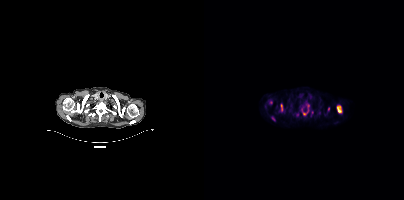
Findings: Coordinates are pixels of the whole 404×200 image, on the PET (right) panel. (showing 5 of 8 foci) PSMA-avid tumor lesion bounding boxes (x0,y0,x1,y1): [337,105,341,112] [281,104,282,111] [303,112,307,115]. Small PSMA-avid foci (2 to 4 PET voxels across) near (center x, center y): (307, 105) (328, 108).
Technique: Two-panel axial: CT | PSMA PET, 18F tracer.